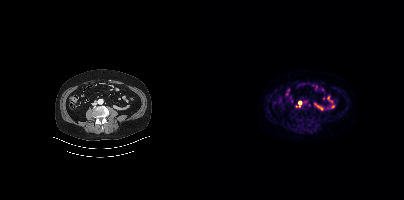
{"modality":"PSMA PET/CT","view":"axial","tracer":"[18F]PSMA-1007","image_size":[404,200],"boxes_on":"pet_panel","coord_format":"x0,y0,x1,y1","lesion_bboxes":[],"small_foci_centers":[[300,102]]}